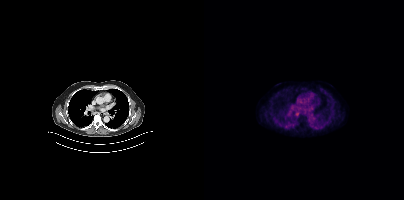
Coordinates are pixels of the whole 404×200 image, on the PET (right) panel. Small PSMA-avid focus (2 to 4 PET voxels across) near (center x, center y): (293, 125). Left: CT. Right: PSMA PET, same axial level, 18F-PSMA tracer. Acquired on Siemens Biograph mCT Flow 20. PET matrix 200×200, 4.1 mm in-plane voxel size.